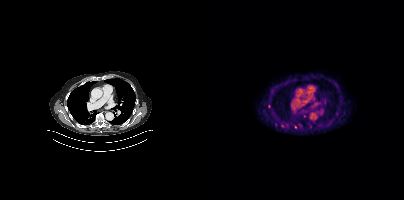
Coordinates are pixels of the whole 404×200 image, on the PET (right) panel. (showing 1 of 4 foci) Small PSMA-avid focus (2 to 4 PET voxels across) near (center x, center y): (295, 127).